- Paired axial CT (left) and PSMA PET (right), [18F]PSMA-1007 tracer
- slice position z = -972 mm
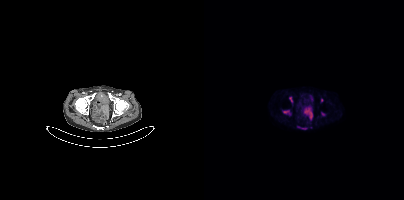
Findings: Coordinates are pixels of the whole 404×200 image, on the PET (right) panel. (showing 4 of 5 foci) Small PSMA-avid foci (2 to 4 PET voxels across) near (center x, center y): (285, 111); (291, 99); (321, 100); (322, 113).